Technique: Left: CT. Right: PSMA PET, same axial level, [18F]PSMA-1007 tracer. acquired on Siemens Biograph mCT Flow 20. slice position z = -740 mm.
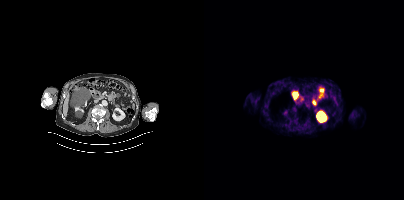
Findings: No PSMA-avid tumor lesions on this slice.